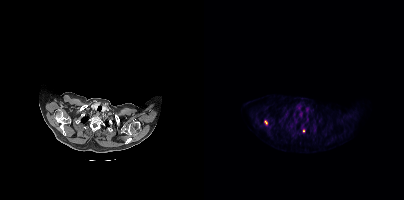
- Two-panel axial: CT | PSMA PET, 18F-PSMA tracer
Findings: Coordinates are pixels of the whole 404×200 image, on the PET (right) panel. PSMA-avid tumor lesion bounding box (x0,y0,x1,y1): [265,120,267,124]. Small PSMA-avid focus (2 to 4 PET voxels across) near (center x, center y): (303, 130).